Left: CT. Right: PSMA PET, same axial level, 18F-PSMA tracer. Acquired on Siemens Biograph mCT Flow 20. PET matrix 200×200, 4.1 mm in-plane voxel size.
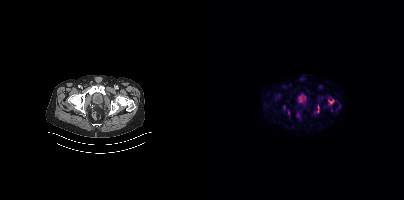
Only PSMA-avid lesion pieces thinner than 2 PET voxels on this slice (not listed).